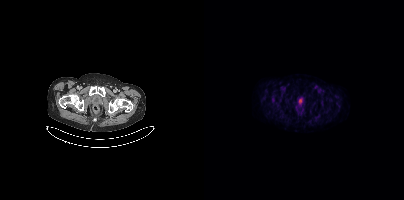
Technique: Paired axial CT (left) and PSMA PET (right), 18F-PSMA tracer. slice 43 of 381.
Findings: Negative for PSMA-avid disease on this slice.